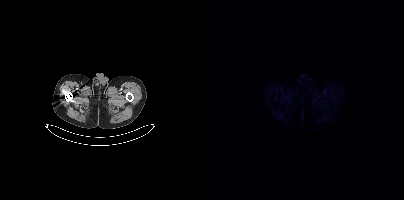
Findings: No PSMA-avid tumor lesions on this slice.
- Two-panel axial: CT | PSMA PET, 18F-PSMA tracer
- slice 37 of 421
- PET matrix 200×200, 4.1 mm in-plane voxel size